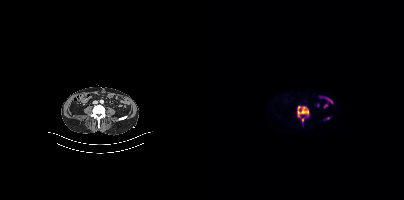
{"image_size":[404,200],"boxes_on":"pet_panel","coord_format":"x0,y0,x1,y1","partial":true,"lesion_bboxes":[[297,106,309,122]],"modality":"PSMA PET/CT","view":"axial","tracer":"18F-PSMA"}